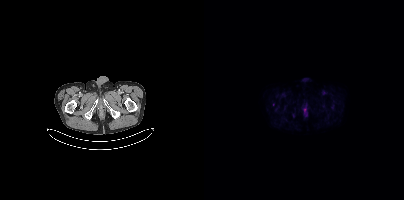
Two-panel axial: CT | PSMA PET, 18F tracer. Slice position z = -1531 mm. PET matrix 200×200, 4.1 mm in-plane voxel size. Coordinates are pixels of the whole 404×200 image, on the PET (right) panel. (showing 1 of 2 foci) PSMA-avid tumor lesion bounding box (x1, y1, x2, y2): x1=303 y1=108 x2=307 y2=116.